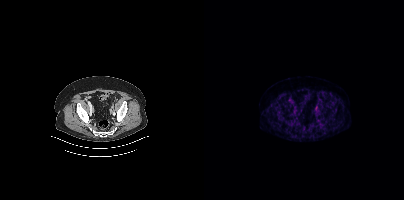
Only PSMA-avid lesion pieces thinner than 2 PET voxels on this slice (not listed).